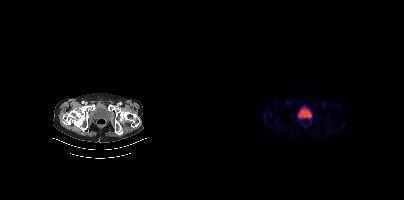
Negative for PSMA-avid disease on this slice.